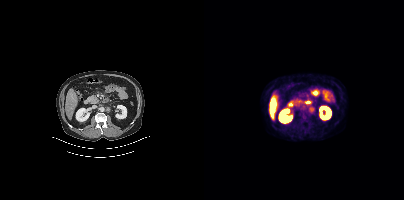
{"modality":"PSMA PET/CT","view":"axial","tracer":"18F","image_size":[404,200],"boxes_on":"pet_panel","coord_format":"x0,y0,x1,y1","lesion_bboxes":[],"small_foci_centers":[[311,108]]}